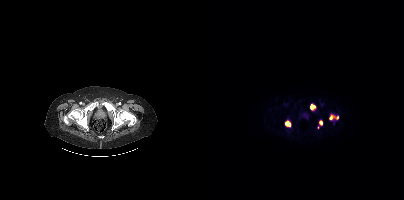
Coordinates are pixels of the whole 404×200 image, on the PET (right) panel. PSMA-avid tumor lesion bounding boxes (partial; 1 more focus not listed):
| # | x0 | y0 | x1 | y1 |
|---|---|---|---|---|
| 1 | 329 | 114 | 338 | 119 |
| 2 | 310 | 104 | 315 | 110 |
| 3 | 285 | 121 | 290 | 126 |
| 4 | 319 | 120 | 322 | 125 |
Two-panel axial: CT | PSMA PET, [18F]PSMA-1007 tracer.